modality: PSMA PET/CT | tracer: 18F-PSMA | view: axial
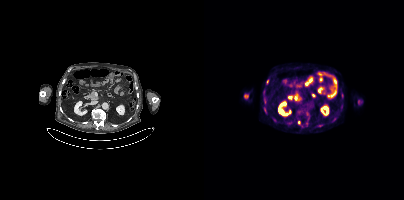
Coordinates are pixels of the whole 404×200 image, on the PET (right) panel. (showing 3 of 4 foci) Small PSMA-avid foci (2 to 4 PET voxels across) near (center x, center y): (267, 81), (298, 122), (264, 109).